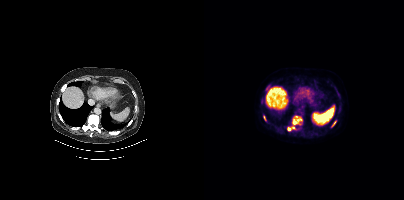
Two-panel axial: CT | PSMA PET, 18F-PSMA tracer. Acquired on Siemens Biograph mCT Flow 20.
Coordinates are pixels of the whole 404×200 image, on the PET (right) panel. PSMA-avid tumor lesion bounding boxes:
| # | x0 | y0 | x1 | y1 |
|---|---|---|---|---|
| 1 | 287 | 115 | 302 | 131 |
| 2 | 265 | 85 | 270 | 90 |
| 3 | 332 | 121 | 336 | 126 |
| 4 | 263 | 116 | 266 | 120 |